Two-panel axial: CT | PSMA PET, 68Ga tracer. Acquired on GE Discovery 690.
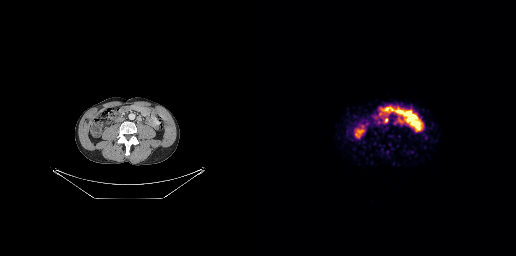
Coordinates are pixels of the whole 516×256 image, on the PET (right) panel. PSMA-avid tumor lesion bounding box (x0, y0)-(x1, y1): (385, 118)-(388, 122). Small PSMA-avid focus (2 to 4 PET voxels across) near (center x, center y): (378, 122).